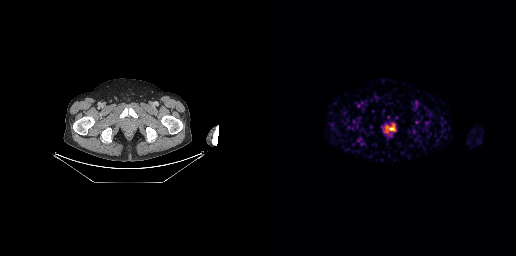
{"modality":"PSMA PET/CT","view":"axial","tracer":"68Ga-PSMA","image_size":[516,256],"boxes_on":"pet_panel","coord_format":"x0,y0,x1,y1","lesion_bboxes":[[389,124,394,130]]}